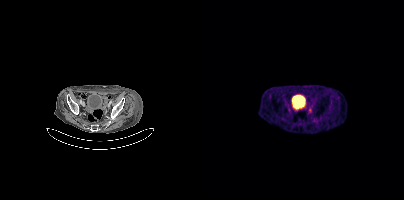
Findings: Coordinates are pixels of the whole 404×200 image, on the PET (right) panel. Small PSMA-avid focus (2 to 4 PET voxels across) near (center x, center y): (310, 110).
Technique: Paired axial CT (left) and PSMA PET (right), [68Ga]Ga-PSMA-11 tracer. acquired on Siemens Biograph mCT Flow 20.